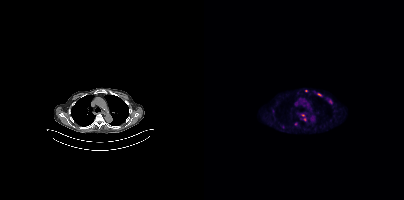
Coordinates are pixels of the whole 404×200 image, on the PET (right) panel. PSMA-avid tumor lesion bounding boxes (partial; 2 more foci not listed):
| # | x0 | y0 | x1 | y1 |
|---|---|---|---|---|
| 1 | 317 | 93 | 321 | 96 |
Small PSMA-avid foci (2 to 4 PET voxels across) near (center x, center y): (330, 101); (304, 119); (306, 90); (303, 115); (295, 123).
Left: CT. Right: PSMA PET, same axial level, [18F]PSMA-1007 tracer.